modality: PSMA PET/CT | tracer: 18F-PSMA | view: axial | PET matrix: 200×200 | deidentification: rectangular block over head set to black
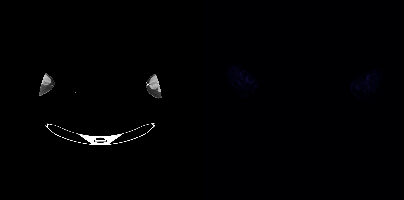
Negative for PSMA-avid disease on this slice.